Two-panel axial: CT | PSMA PET, [18F]PSMA-1007 tracer. Acquired on Siemens Biograph mCT Flow 20. PET matrix 200×200, 4.1 mm in-plane voxel size.
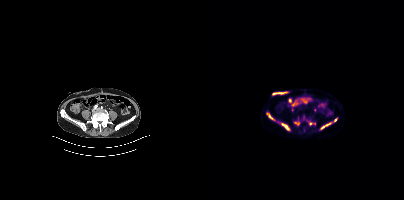
Coordinates are pixels of the whole 404×200 image, on the PET (right) panel. PSMA-avid tumor lesion bounding boxes (partial; 1 more focus not listed):
| # | x0 | y0 | x1 | y1 |
|---|---|---|---|---|
| 1 | 281 | 123 | 290 | 130 |
| 2 | 320 | 122 | 332 | 129 |
| 3 | 266 | 112 | 274 | 120 |
| 4 | 295 | 122 | 299 | 124 |
Small PSMA-avid foci (2 to 4 PET voxels across) near (center x, center y): (335, 119); (310, 123).